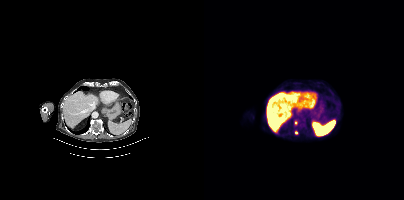
{"modality":"PSMA PET/CT","view":"axial","tracer":"18F","image_size":[404,200],"boxes_on":"pet_panel","coord_format":"x0,y0,x1,y1","lesion_bboxes":[],"small_foci_centers":[[296,122],[296,132]]}